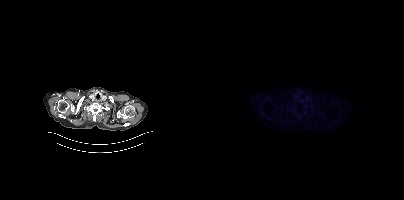
No tumor lesions annotated on this slice.